modality: PSMA PET/CT | tracer: 18F-PSMA | view: axial
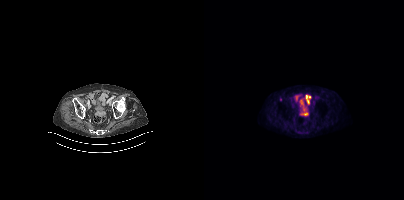
This slice has no annotated PSMA-avid lesion.